Left: CT. Right: PSMA PET, same axial level, [68Ga]Ga-PSMA-11 tracer.
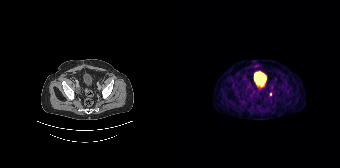
Only PSMA-avid lesion pieces thinner than 2 PET voxels on this slice (not listed).